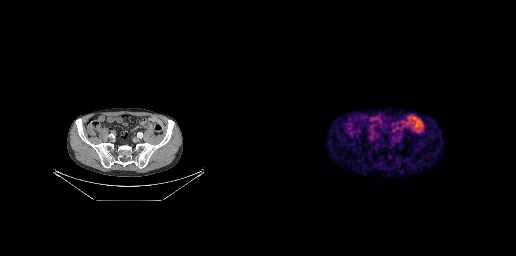
No PSMA-avid tumor lesions on this slice.
modality: PSMA PET/CT | tracer: [68Ga]Ga-PSMA-11 | view: axial | PET matrix: 256×256